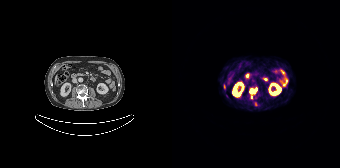
Findings: Coordinates are pixels of the whole 340×168 image, on the PET (right) panel. PSMA-avid tumor lesion bounding box (x0,y0,x1,y1): [249,88,257,93]. Small PSMA-avid foci (2 to 4 PET voxels across) near (center x, center y): (251, 97), (224, 86).
- Two-panel axial: CT | PSMA PET, [68Ga]Ga-PSMA-11 tracer
- acquired on Siemens Biograph 64-4R TruePoint
- slice position z = -634 mm
- PET matrix 168×168, 4.1 mm in-plane voxel size